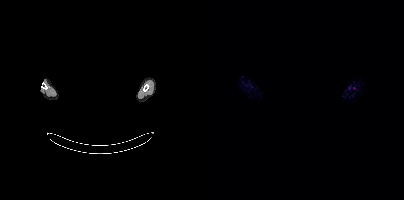
Technique: Two-panel axial: CT | PSMA PET, 18F-PSMA tracer. acquired on Siemens Biograph mCT Flow 20. slice position z = -830 mm. PET matrix 200×200, 4.1 mm in-plane voxel size.
Note: Any black rectangle over the head is a privacy mask, not anatomy.
Findings: No tumor lesions annotated on this slice.